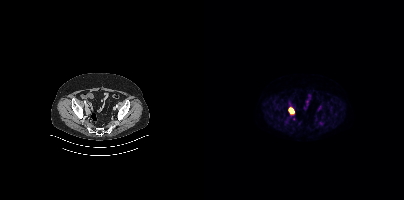
Two-panel axial: CT | PSMA PET, 18F tracer. Slice position z = -859 mm.
Coordinates are pixels of the whole 404×200 image, on the PET (right) panel. PSMA-avid tumor lesion bounding boxes:
| # | x0 | y0 | x1 | y1 |
|---|---|---|---|---|
| 1 | 288 | 107 | 294 | 114 |